Left: CT. Right: PSMA PET, same axial level, 18F-PSMA tracer. Slice 77 of 427. PET matrix 200×200, 4.1 mm in-plane voxel size.
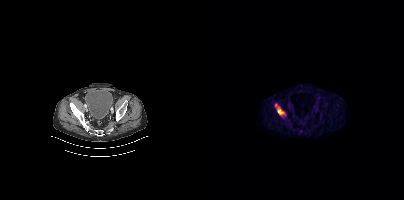
Coordinates are pixels of the whole 404×200 image, on the PET (right) panel. PSMA-avid tumor lesion bounding box (x0,y0,x1,y1): [277,107,284,114]. Small PSMA-avid focus (2 to 4 PET voxels across) near (center x, center y): (275, 105).